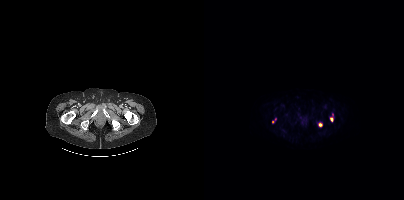
Coordinates are pixels of the whole 404×200 image, on the PET (right) panel. PSMA-avid tumor lesion bounding box (x1, y1, x2, y2): x1=330 y1=117 x2=333 y2=121. Small PSMA-avid foci (2 to 4 PET voxels across) near (center x, center y): (320, 124) | (272, 121).